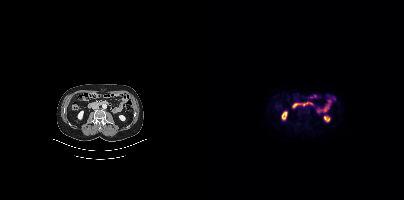
Findings: No tumor lesions annotated on this slice.
- Paired axial CT (left) and PSMA PET (right), [18F]PSMA-1007 tracer
- PET matrix 200×200, 4.1 mm in-plane voxel size